Two-panel axial: CT | PSMA PET, 68Ga-PSMA tracer. Slice 13 of 195.
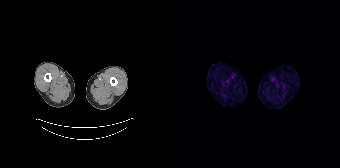
No PSMA-avid tumor lesions on this slice.